Paired axial CT (left) and PSMA PET (right), 18F-PSMA tracer. Acquired on Siemens Biograph mCT Flow 20. Slice 287 of 391.
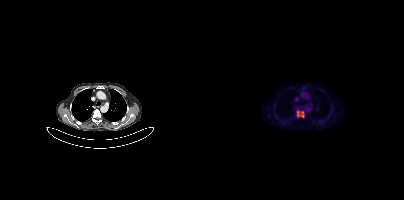
Coordinates are pixels of the whole 404×200 image, on the PET (right) panel. PSMA-avid tumor lesion bounding boxes:
| # | x0 | y0 | x1 | y1 |
|---|---|---|---|---|
| 1 | 297 | 110 | 304 | 117 |